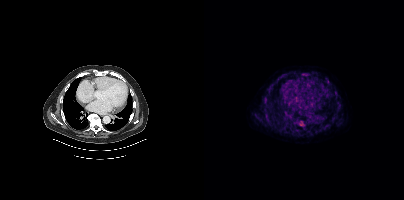
Findings: Coordinates are pixels of the whole 404×200 image, on the PET (right) panel. PSMA-avid tumor lesion bounding box (x0, y0)-(x1, y1): (302, 74)-(307, 75). Small PSMA-avid focus (2 to 4 PET voxels across) near (center x, center y): (301, 124).
- Left: CT. Right: PSMA PET, same axial level, [18F]PSMA-1007 tracer
- acquired on Siemens Biograph mCT Flow 20
- PET matrix 200×200, 4.1 mm in-plane voxel size